Left: CT. Right: PSMA PET, same axial level, 18F-PSMA tracer. Acquired on Siemens Biograph mCT Flow 20.
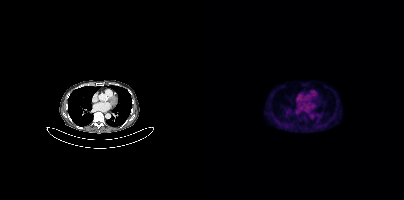
Negative for PSMA-avid disease on this slice.